- Paired axial CT (left) and PSMA PET (right), 18F-PSMA tracer
- acquired on Siemens Biograph mCT Flow 20
- slice position z = -1382 mm
- PET matrix 200×200, 4.1 mm in-plane voxel size
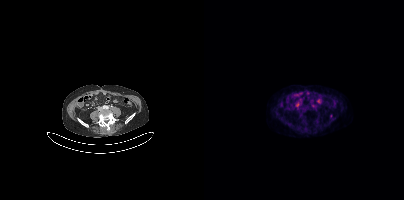
Findings: Coordinates are pixels of the whole 404×200 image, on the PET (right) panel. PSMA-avid tumor lesion bounding box (x1, y1, x2, y2): x1=312 y1=104 x2=316 y2=107. Small PSMA-avid focus (2 to 4 PET voxels across) near (center x, center y): (331, 115).